- Two-panel axial: CT | PSMA PET, 18F tracer
- slice 59 of 263
- PET matrix 256×256, 2.7 mm in-plane voxel size
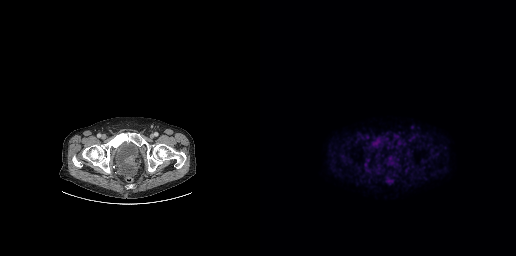
Findings: Coordinates are pixels of the whole 516×256 image, on the PET (right) panel. PSMA-avid tumor lesion bounding box (x0, y0)-(x1, y1): (407, 149)-(409, 153).